Technique: Paired axial CT (left) and PSMA PET (right), 68Ga-PSMA tracer. slice position z = -737 mm. PET matrix 256×256, 2.7 mm in-plane voxel size.
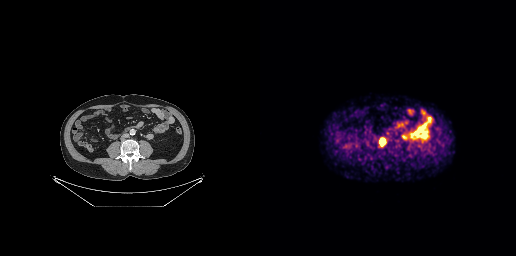
Findings: Coordinates are pixels of the whole 516×256 image, on the PET (right) panel. PSMA-avid tumor lesion bounding box (x0, y0)-(x1, y1): (379, 137)-(386, 146).